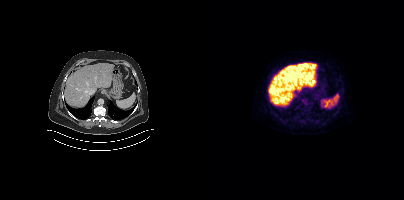
- Paired axial CT (left) and PSMA PET (right), 18F-PSMA tracer
- acquired on Siemens Biograph mCT Flow 20
- slice position z = -367 mm
Findings: Only PSMA-avid lesion pieces thinner than 2 PET voxels on this slice (not listed).